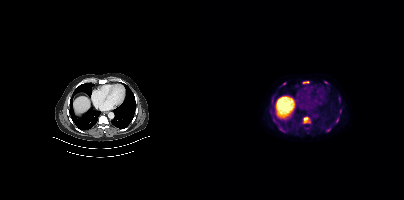
{"image_size":[404,200],"boxes_on":"pet_panel","coord_format":"x0,y0,x1,y1","partial":true,"lesion_bboxes":[[303,117,310,123],[278,127,285,132],[270,110,273,115],[326,128,331,131],[303,81,309,83],[336,117,339,123],[271,102,273,107],[339,97,340,101]],"small_foci_centers":[[273,120],[284,83],[340,110],[326,82]],"modality":"PSMA PET/CT","view":"axial","tracer":"[18F]PSMA-1007"}